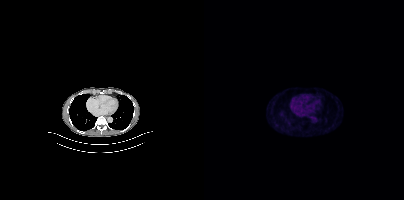
This slice has no annotated PSMA-avid lesion.